Two-panel axial: CT | PSMA PET, [18F]PSMA-1007 tracer. Slice position z = -433 mm. PET matrix 200×200, 4.1 mm in-plane voxel size.
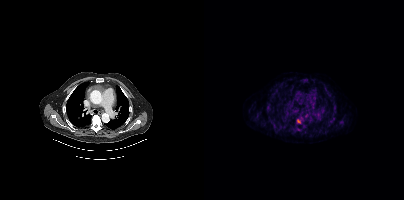
Coordinates are pixels of the whole 404×200 image, on the PET (right) panel. PSMA-avid tumor lesion bounding boxes (partial; 2 more foci not listed):
| # | x0 | y0 | x1 | y1 |
|---|---|---|---|---|
| 1 | 297 | 119 | 300 | 123 |